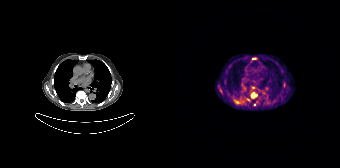
Coordinates are pixels of the whole 340×168 image, on the PET (right) panel. (showing 6 of 10 foci) PSMA-avid tumor lesion bounding boxes (x1, y1, x2, y2): x1=233 y1=99 x2=241 y2=104 / x1=251 y1=93 x2=256 y2=97. Small PSMA-avid foci (2 to 4 PET voxels across) near (center x, center y): (253, 58) / (284, 84) / (254, 104) / (220, 90).